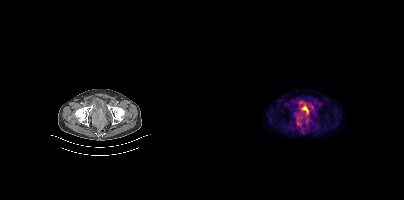
This slice has no annotated PSMA-avid lesion.